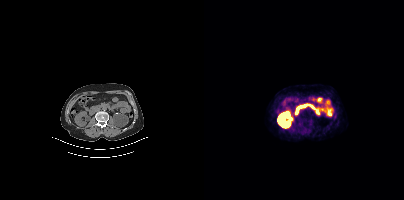
Technique: Paired axial CT (left) and PSMA PET (right), [68Ga]Ga-PSMA-11 tracer. PET matrix 200×200, 4.1 mm in-plane voxel size.
Findings: No PSMA-avid tumor lesions on this slice.